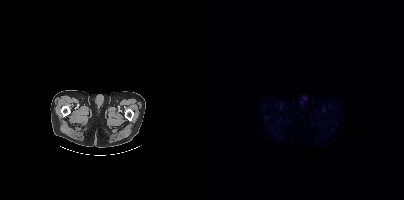
This slice has no annotated PSMA-avid lesion.
modality: PSMA PET/CT | tracer: 18F-PSMA | view: axial